- Left: CT. Right: PSMA PET, same axial level, 18F-PSMA tracer
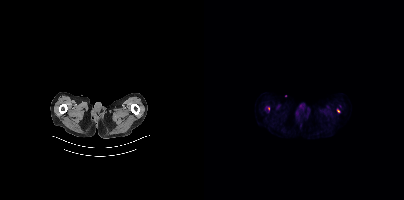
Findings: Coordinates are pixels of the whole 404×200 image, on the PET (right) panel. Small PSMA-avid foci (2 to 4 PET voxels across) near (center x, center y): (338, 110), (268, 108).